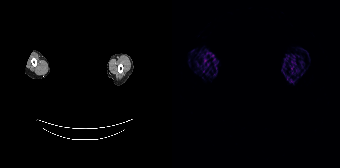
{"modality":"PSMA PET/CT","view":"axial","tracer":"[68Ga]Ga-PSMA-11","image_size":[340,168],"boxes_on":"pet_panel","coord_format":"x0,y0,x1,y1","deidentification":"head region blanked (face removed)","psma_avid_lesions":false}